Paired axial CT (left) and PSMA PET (right), 18F-PSMA tracer.
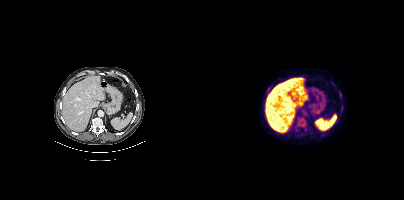
Coordinates are pixels of the whole 404×200 image, on the PET (right) panel. PSMA-avid tumor lesion bounding boxes:
| # | x0 | y0 | x1 | y1 |
|---|---|---|---|---|
| 1 | 339 | 91 | 341 | 95 |
Small PSMA-avid focus (2 to 4 PET voxels across) near (center x, center y): (341, 110).